Paired axial CT (left) and PSMA PET (right), 18F tracer. Slice position z = 372 mm. PET matrix 200×200, 4.1 mm in-plane voxel size.
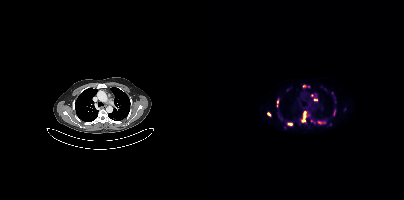
Coordinates are pixels of the whole 404×200 image, on the PET (right) panel. (showing 10 of 13 foci) PSMA-avid tumor lesion bounding boxes (x1, y1, x2, y2): x1=301 y1=112 x2=309 y2=122 / x1=318 y1=121 x2=325 y2=124 / x1=333 y1=109 x2=335 y2=115 / x1=288 y1=123 x2=292 y2=125 / x1=277 y1=99 x2=278 y2=106. Small PSMA-avid foci (2 to 4 PET voxels across) near (center x, center y): (304, 86) / (268, 113) / (312, 95) / (315, 99) / (311, 120).